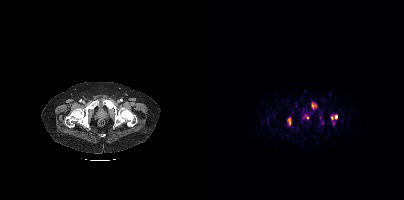
- Two-panel axial: CT | PSMA PET, [68Ga]Ga-PSMA-11 tracer
Findings: Coordinates are pixels of the whole 404×200 image, on the PET (right) panel. PSMA-avid tumor lesion bounding boxes (x0, y0)-(x1, y1): (312, 102)-(317, 108) / (288, 118)-(290, 124). Small PSMA-avid foci (2 to 4 PET voxels across) near (center x, center y): (336, 116) / (307, 117) / (331, 118).